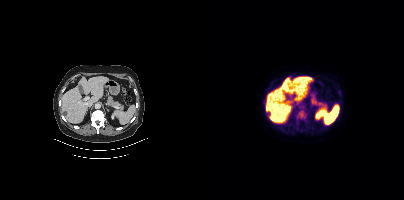
Paired axial CT (left) and PSMA PET (right), 18F-PSMA tracer. PET matrix 200×200, 4.1 mm in-plane voxel size.
Coordinates are pixels of the whole 404×200 image, on the PET (right) panel. PSMA-avid tumor lesion bounding boxes:
| # | x0 | y0 | x1 | y1 |
|---|---|---|---|---|
| 1 | 295 | 110 | 310 | 126 |
Small PSMA-avid focus (2 to 4 PET voxels across) near (center x, center y): (339, 92).